modality: PSMA PET/CT | tracer: 68Ga | view: axial
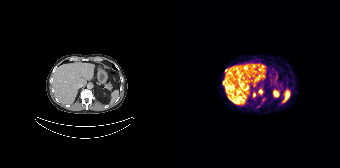
Coordinates are pixels of the whole 340×168 image, on the PET (right) panel. (showing 3 of 4 foci) PSMA-avid tumor lesion bounding box (x1, y1, x2, y2): x1=223 y1=80 x2=225 y2=84. Small PSMA-avid foci (2 to 4 PET voxels across) near (center x, center y): (260, 91) / (226, 70).